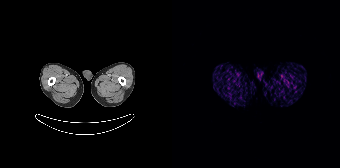
Negative for PSMA-avid disease on this slice.